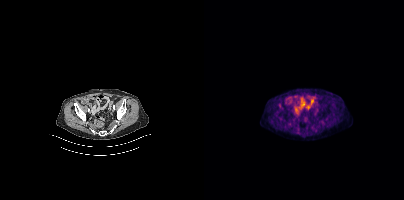
No PSMA-avid tumor lesions on this slice. Left: CT. Right: PSMA PET, same axial level, 18F-PSMA tracer. Acquired on Siemens Biograph mCT Flow 20. PET matrix 200×200, 4.1 mm in-plane voxel size.